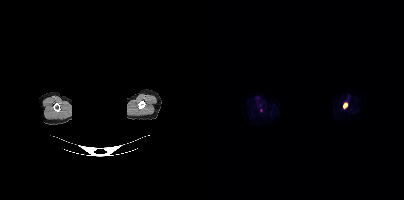
Findings: Coordinates are pixels of the whole 404×200 image, on the PET (right) panel. PSMA-avid tumor lesion bounding box (x0,y0,x1,y1): [343,103,347,108].
- the face region was removed for patient privacy by blanking a rectangle over the head
- Two-panel axial: CT | PSMA PET, [18F]PSMA-1007 tracer
- acquired on Siemens Biograph mCT Flow 20
- PET matrix 200×200, 4.1 mm in-plane voxel size